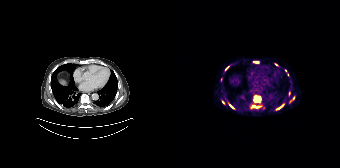
{"image_size":[340,168],"boxes_on":"pet_panel","coord_format":"x0,y0,x1,y1","partial":true,"lesion_bboxes":[[255,96,260,100],[276,105,283,110],[257,105,262,108],[229,104,233,108],[285,69,287,73]],"small_foci_centers":[[253,106],[293,97],[276,64],[221,79],[227,68],[289,93],[223,102],[255,100]],"modality":"PSMA PET/CT","view":"axial","tracer":"68Ga"}